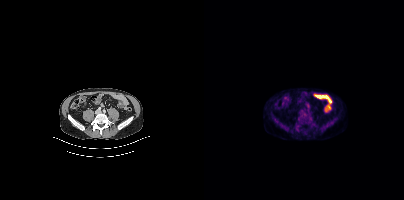
Two-panel axial: CT | PSMA PET, 18F tracer. Acquired on Siemens Biograph mCT Flow 20. Slice position z = -396 mm. PET matrix 200×200, 4.1 mm in-plane voxel size. Coordinates are pixels of the whole 404×200 image, on the PET (right) panel. PSMA-avid tumor lesion bounding box (x0,y0,x1,y1): [302,116,311,124].